Technique: Two-panel axial: CT | PSMA PET, [68Ga]Ga-PSMA-11 tracer.
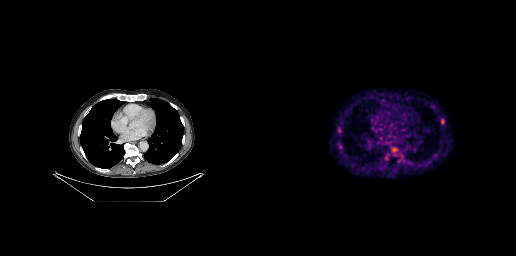
Findings: Coordinates are pixels of the whole 516×256 image, on the PET (right) panel. Small PSMA-avid foci (2 to 4 PET voxels across) near (center x, center y): (442, 122) | (340, 146).